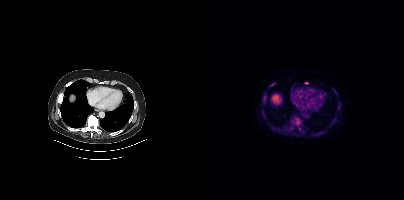
Coordinates are pixels of the whole 404×200 image, on the PET (right) panel. Small PSMA-avid foci (2 to 4 PET voxels across) near (center x, center y): (264, 100), (271, 85), (306, 82), (297, 122).
modality: PSMA PET/CT | tracer: 18F | view: axial | PET matrix: 200×200